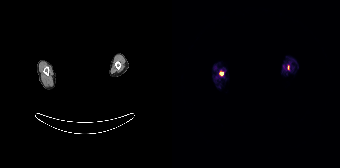
Two-panel axial: CT | PSMA PET, [68Ga]Ga-PSMA-11 tracer. PET matrix 168×168, 4.1 mm in-plane voxel size. The face region was removed for patient privacy by blanking a rectangle over the head. Coordinates are pixels of the whole 340×168 image, on the PET (right) panel. (showing 1 of 2 foci) Small PSMA-avid focus (2 to 4 PET voxels across) near (center x, center y): (221, 73).